Left: CT. Right: PSMA PET, same axial level, 18F tracer. Slice position z = -572 mm. PET matrix 200×200, 4.1 mm in-plane voxel size.
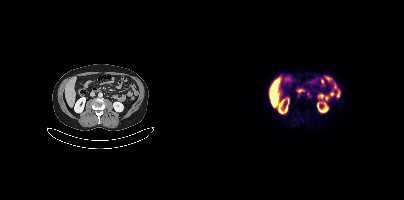
Coordinates are pixels of the whole 404×200 image, on the PET (right) panel. PSMA-avid tumor lesion bounding boxes:
| # | x0 | y0 | x1 | y1 |
|---|---|---|---|---|
| 1 | 307 | 92 | 310 | 97 |
Small PSMA-avid focus (2 to 4 PET voxels across) near (center x, center y): (298, 96).